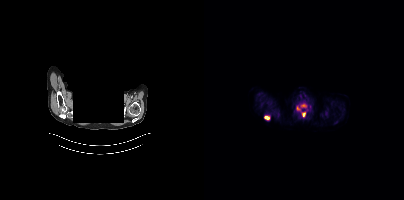
Findings: Coordinates are pixels of the whole 404×200 image, on the PET (right) panel. (showing 3 of 4 foci) PSMA-avid tumor lesion bounding boxes (x0, y0)-(x1, y1): (301, 104)-(308, 116) | (264, 116)-(269, 119). Small PSMA-avid focus (2 to 4 PET voxels across) near (center x, center y): (298, 108).
- facial anatomy redacted by setting a rectangular region of the head to black
- Left: CT. Right: PSMA PET, same axial level, 18F-PSMA tracer
- acquired on Siemens Biograph mCT Flow 20
- PET matrix 200×200, 4.1 mm in-plane voxel size